Technique: Left: CT. Right: PSMA PET, same axial level, 18F-PSMA tracer.
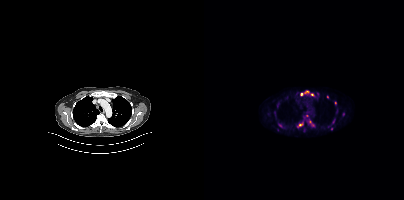
Findings: Coordinates are pixels of the whole 404×200 image, on the PET (right) panel. (showing 10 of 11 foci) PSMA-avid tumor lesion bounding boxes (x0,y0,x1,y1): [301,91,308,95]; [297,123,303,127]; [309,121,313,125]. Small PSMA-avid foci (2 to 4 PET voxels across) near (center x, center y): (343, 114); (335, 102); (312, 94); (327, 97); (280, 125); (306, 115); (331, 128).